Left: CT. Right: PSMA PET, same axial level, [18F]PSMA-1007 tracer.
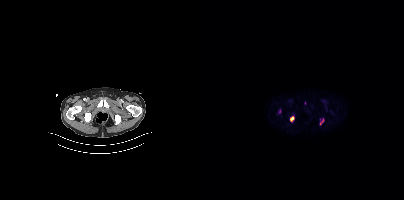
Coordinates are pixels of the whole 404×200 image, on the PET (right) panel. PSMA-avid tumor lesion bounding box (x0,y0,x1,y1): [290,117,293,121]. Small PSMA-avid focus (2 to 4 PET voxels across) near (center x, center y): (320, 123).